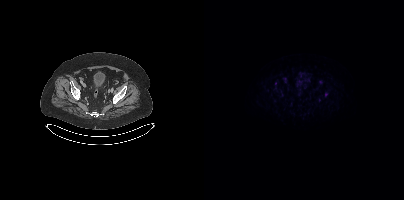
modality: PSMA PET/CT | tracer: [18F]PSMA-1007 | view: axial | PET matrix: 200×200
Coordinates are pixels of the whole 404×200 image, on the PET (right) panel. Small PSMA-avid focus (2 to 4 PET voxels across) near (center x, center y): (326, 94).